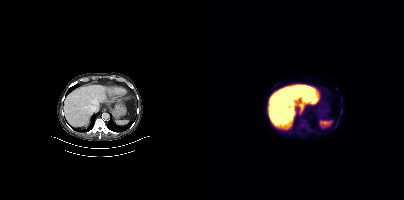
modality: PSMA PET/CT | tracer: 18F-PSMA | view: axial | PET matrix: 200×200
Coordinates are pixels of the whole 404×200 image, on the PET (right) panel. (showing 2 of 4 foci) PSMA-avid tumor lesion bounding box (x1, y1, x2, y2): x1=341 y1=109 x2=342 y2=113. Small PSMA-avid focus (2 to 4 PET voxels across) near (center x, center y): (302, 125).